Technique: Left: CT. Right: PSMA PET, same axial level, 18F-PSMA tracer. acquired on Siemens Biograph mCT Flow 20. slice position z = -1599 mm.
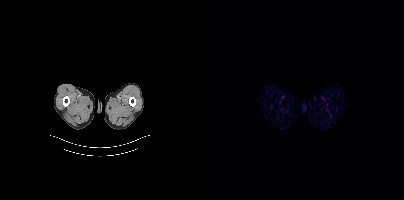
Findings: No tumor lesions annotated on this slice.